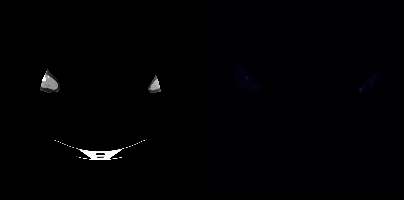
Technique: Paired axial CT (left) and PSMA PET (right), 18F tracer. PET matrix 200×200, 4.1 mm in-plane voxel size.
Note: Face de-identified by blanking a block of the head.
Findings: This slice has no annotated PSMA-avid lesion.